Technique: Left: CT. Right: PSMA PET, same axial level, 18F-PSMA tracer. acquired on Siemens Biograph mCT Flow 20.
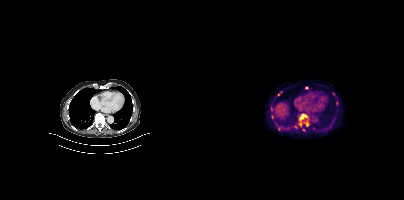
Findings: Coordinates are pixels of the whole 404×200 image, on the PET (right) panel. (showing 9 of 10 foci) PSMA-avid tumor lesion bounding boxes (x0, y0)-(x1, y1): (299, 114)-(307, 121) | (306, 122)-(308, 126) | (336, 101)-(337, 105). Small PSMA-avid foci (2 to 4 PET voxels across) near (center x, center y): (272, 116) | (271, 108) | (300, 124) | (278, 94) | (306, 87) | (303, 129).